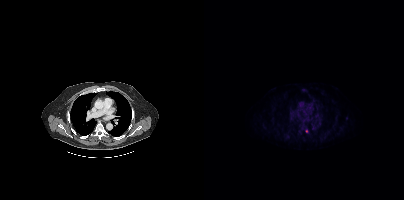
Findings: Only PSMA-avid lesion pieces thinner than 2 PET voxels on this slice (not listed).
Technique: Left: CT. Right: PSMA PET, same axial level, [18F]PSMA-1007 tracer.